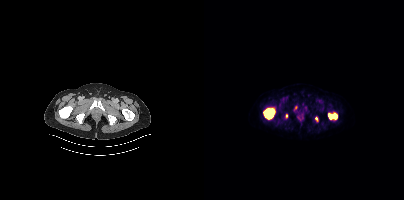
Paired axial CT (left) and PSMA PET (right), [18F]PSMA-1007 tracer. Acquired on Siemens Biograph mCT Flow 20. Slice 48 of 444. PET matrix 200×200, 4.1 mm in-plane voxel size.
Coordinates are pixels of the whole 404×200 image, on the PET (right) panel. PSMA-avid tumor lesion bounding boxes:
| # | x0 | y0 | x1 | y1 |
|---|---|---|---|---|
| 1 | 263 | 108 | 274 | 119 |
| 2 | 328 | 113 | 337 | 119 |
Small PSMA-avid foci (2 to 4 PET voxels across) near (center x, center y): (286, 115); (316, 118).